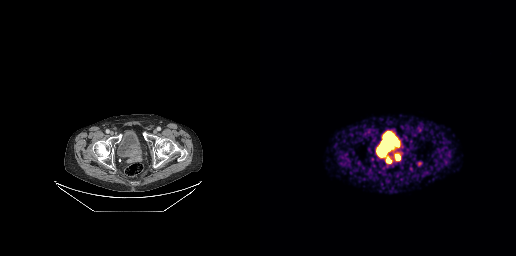
Coordinates are pixels of the whole 516×256 image, on the PET (right) panel. PSMA-avid tumor lesion bounding boxes (x1, y1, x2, y2): x1=394 y1=152 x2=400 y2=160; x1=386 y1=156 x2=391 y2=163; x1=391 y1=147 x2=397 y2=151.
modality: PSMA PET/CT | tracer: 68Ga | view: axial